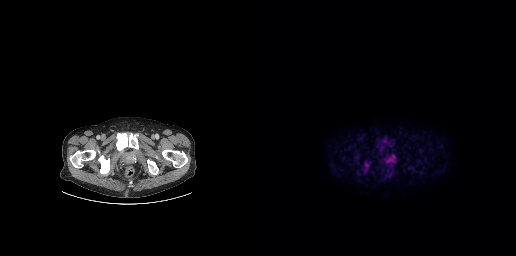
Findings: Coordinates are pixels of the whole 516×256 image, on the PET (right) panel. PSMA-avid tumor lesion bounding box (x0,y0,x1,y1): [362,162,370,171].
- Two-panel axial: CT | PSMA PET, [18F]PSMA-1007 tracer
- slice 54 of 263
- PET matrix 256×256, 2.7 mm in-plane voxel size